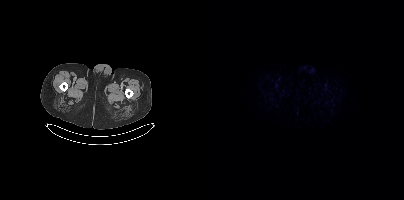
modality: PSMA PET/CT | tracer: [18F]PSMA-1007 | view: axial | PET matrix: 200×200
Negative for PSMA-avid disease on this slice.